Two-panel axial: CT | PSMA PET, 18F-PSMA tracer. Face de-identified by blanking a block of the head.
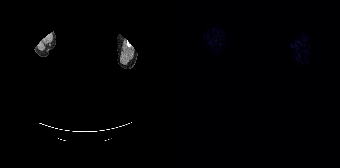
This slice has no annotated PSMA-avid lesion.